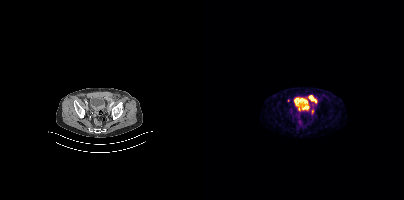
{"image_size":[404,200],"boxes_on":"pet_panel","coord_format":"x0,y0,x1,y1","partial":true,"lesion_bboxes":[[309,96,316,102],[304,105,308,109]],"small_foci_centers":[[299,108],[312,111]],"modality":"PSMA PET/CT","view":"axial","tracer":"68Ga-PSMA"}